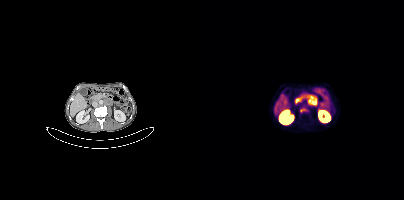
Coordinates are pixels of the whole 404×200 image, on the PET (right) panel. PSMA-avid tumor lesion bounding boxes (x0,y0,x1,y1): [304,95,317,105] [300,107,308,112].